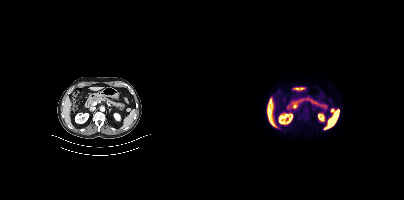
Findings: Coordinates are pixels of the whole 404×200 image, on the PET (right) panel. Small PSMA-avid focus (2 to 4 PET voxels across) near (center x, center y): (332, 110).
Technique: Two-panel axial: CT | PSMA PET, 18F tracer. acquired on Siemens Biograph mCT Flow 20. slice 223 of 425.